Technique: Left: CT. Right: PSMA PET, same axial level, [18F]PSMA-1007 tracer. acquired on Siemens Biograph mCT Flow 20. slice 321 of 373.
Note: Head region blanked for anonymization (face removed).
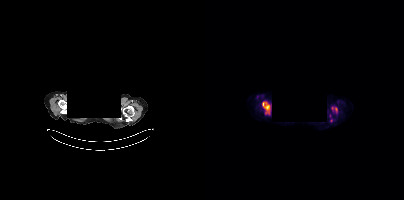
Findings: Coordinates are pixels of the whole 404×200 image, on the PET (right) panel. (showing 2 of 4 foci) PSMA-avid tumor lesion bounding box (x1, y1, x2, y2): x1=262 y1=102 x2=269 y2=113. Small PSMA-avid focus (2 to 4 PET voxels across) near (center x, center y): (336, 109).